Technique: Paired axial CT (left) and PSMA PET (right), 18F-PSMA tracer.
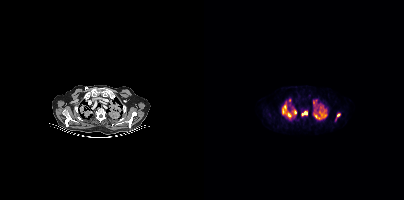
Findings: Coordinates are pixels of the whole 404×200 image, on the PET (right) panel. (showing 7 of 9 foci) PSMA-avid tumor lesion bounding boxes (x1, y1, x2, y2): x1=313 y1=110 x2=326 y2=119 / x1=282 y1=101 x2=291 y2=117 / x1=301 y1=111 x2=307 y2=115 / x1=313 y1=99 x2=317 y2=103 / x1=294 y1=110 x2=296 y2=114. Small PSMA-avid foci (2 to 4 PET voxels across) near (center x, center y): (321, 107) / (338, 115).